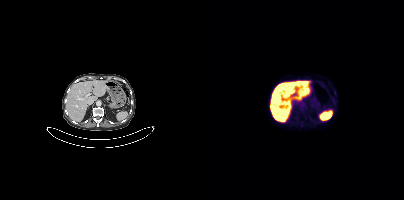
Negative for PSMA-avid disease on this slice. Paired axial CT (left) and PSMA PET (right), [18F]PSMA-1007 tracer. Acquired on Siemens Biograph mCT Flow 20.